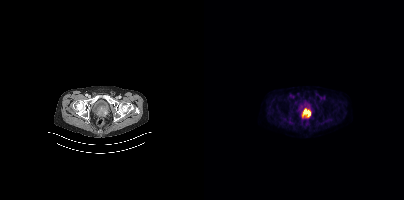
Technique: Paired axial CT (left) and PSMA PET (right), [18F]PSMA-1007 tracer. acquired on Siemens Biograph mCT Flow 20. slice position z = -1487 mm. PET matrix 200×200, 4.1 mm in-plane voxel size.
Findings: Coordinates are pixels of the whole 404×200 image, on the PET (right) panel. PSMA-avid tumor lesion bounding box (x0,y0,x1,y1): [302,108,309,117].